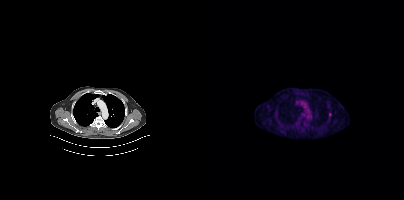
{"modality":"PSMA PET/CT","view":"axial","tracer":"18F","image_size":[404,200],"boxes_on":"pet_panel","coord_format":"x0,y0,x1,y1","lesion_bboxes":[],"small_foci_centers":[[329,114]]}